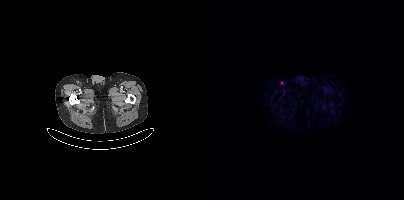
{"modality":"PSMA PET/CT","view":"axial","tracer":"18F-PSMA","image_size":[404,200],"boxes_on":"pet_panel","coord_format":"x0,y0,x1,y1","partial":true,"lesion_bboxes":[]}